- Two-panel axial: CT | PSMA PET, [18F]PSMA-1007 tracer
- acquired on Siemens Biograph mCT Flow 20
- slice 119 of 409
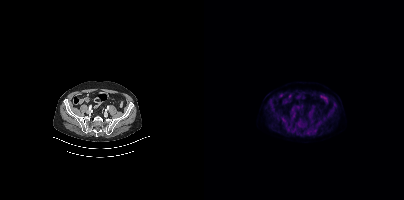
Findings: Coordinates are pixels of the whole 404×200 image, on the PET (right) panel. Small PSMA-avid focus (2 to 4 PET voxels across) near (center x, center y): (288, 128).